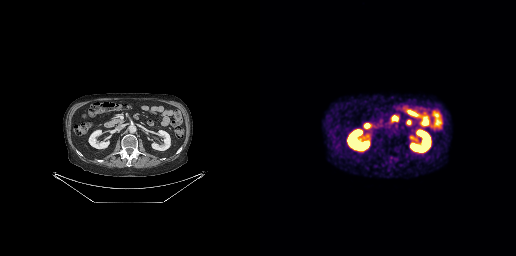
Findings: Negative for PSMA-avid disease on this slice.
Technique: Two-panel axial: CT | PSMA PET, 68Ga-PSMA tracer. PET matrix 256×256, 2.7 mm in-plane voxel size.